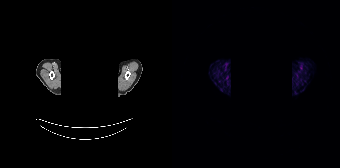
{"image_size":[340,168],"boxes_on":"pet_panel","coord_format":"x0,y0,x1,y1","psma_avid_lesions":false,"redaction":"rectangular block over head set to black","modality":"PSMA PET/CT","view":"axial","tracer":"[68Ga]Ga-PSMA-11"}